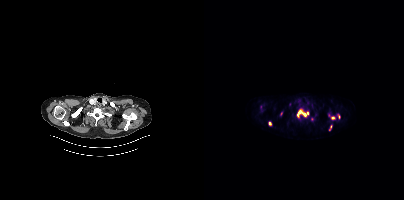
Left: CT. Right: PSMA PET, same axial level, [18F]PSMA-1007 tracer. Acquired on Siemens Biograph mCT Flow 20. Slice 373 of 444.
Coordinates are pixels of the whole 404×200 image, on the PET (right) panel. PSMA-avid tumor lesion bounding boxes (partial; 4 more foci not listed):
| # | x0 | y0 | x1 | y1 |
|---|---|---|---|---|
| 1 | 297 | 109 | 308 | 117 |
| 2 | 331 | 116 | 335 | 119 |
| 3 | 338 | 114 | 340 | 118 |
Small PSMA-avid foci (2 to 4 PET voxels across) near (center x, center y): (270, 123); (330, 126).